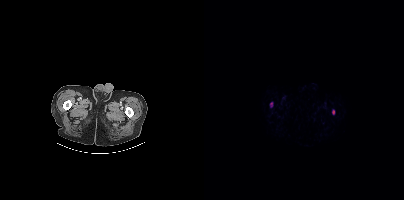
Left: CT. Right: PSMA PET, same axial level, 18F tracer. Acquired on Siemens Biograph mCT Flow 20.
Coordinates are pixels of the whole 404×200 image, on the PET (right) panel. PSMA-avid tumor lesion bounding boxes:
| # | x0 | y0 | x1 | y1 |
|---|---|---|---|---|
| 1 | 332 | 109 | 334 | 114 |
| 2 | 270 | 102 | 272 | 106 |